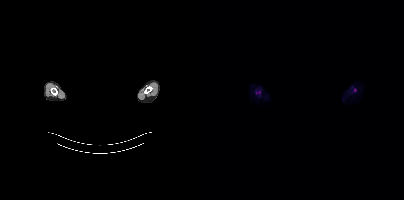
- Paired axial CT (left) and PSMA PET (right), 18F-PSMA tracer
- acquired on Siemens Biograph mCT Flow 20
- face de-identified by blanking a block of the head
Findings: Coordinates are pixels of the whole 404×200 image, on the PET (right) panel. (showing 2 of 3 foci) Small PSMA-avid foci (2 to 4 PET voxels across) near (center x, center y): (259, 92), (256, 92).